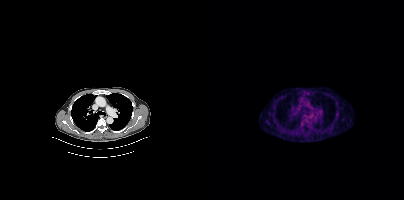
- Left: CT. Right: PSMA PET, same axial level, 18F tracer
Findings: Coordinates are pixels of the whole 404×200 image, on the PET (right) panel. Small PSMA-avid focus (2 to 4 PET voxels across) near (center x, center y): (302, 120).